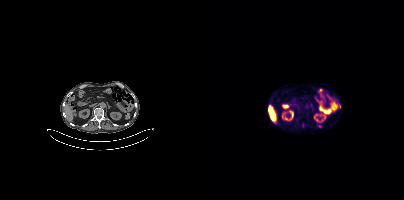
Paired axial CT (left) and PSMA PET (right), 18F-PSMA tracer. Slice 187 of 385. PET matrix 200×200, 4.1 mm in-plane voxel size.
Coordinates are pixels of the whole 404×200 image, on the PET (right) panel. PSMA-avid tumor lesion bounding boxes:
| # | x0 | y0 | x1 | y1 |
|---|---|---|---|---|
| 1 | 317 | 125 | 321 | 127 |
Small PSMA-avid focus (2 to 4 PET voxels across) near (center x, center y): (339, 107).